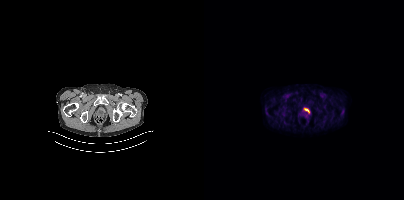
Technique: Left: CT. Right: PSMA PET, same axial level, 18F-PSMA tracer.
Findings: Coordinates are pixels of the whole 404×200 image, on the PET (right) panel. PSMA-avid tumor lesion bounding box (x0, y0)-(x1, y1): (303, 108)-(309, 113).